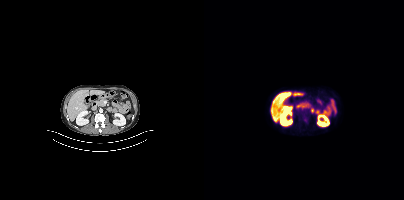
This slice has no annotated PSMA-avid lesion.